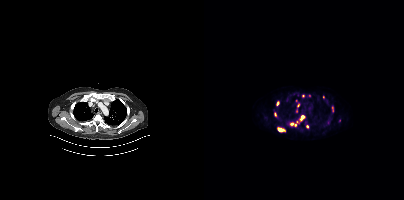
- Left: CT. Right: PSMA PET, same axial level, 18F-PSMA tracer
- slice position z = -1069 mm
Findings: Coordinates are pixels of the whole 404×200 image, on the PET (right) panel. (showing 11 of 14 foci) PSMA-avid tumor lesion bounding boxes (x1, y1, x2, y2): x1=277 y1=127 x2=285 y2=132 / x1=299 y1=115 x2=305 y2=121 / x1=290 y1=122 x2=296 y2=126 / x1=331 y1=105 x2=334 y2=111 / x1=276 y1=101 x2=279 y2=105 / x1=274 y1=112 x2=276 y2=116 / x1=323 y1=95 x2=324 y2=99. Small PSMA-avid foci (2 to 4 PET voxels across) near (center x, center y): (307, 126) / (303, 95) / (298, 105) / (297, 121).